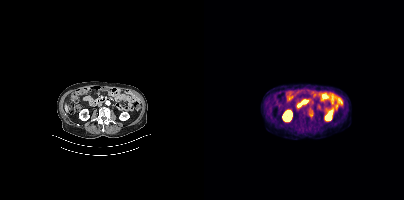
No PSMA-avid tumor lesions on this slice. Two-panel axial: CT | PSMA PET, 18F tracer. Acquired on Siemens Biograph mCT Flow 20.